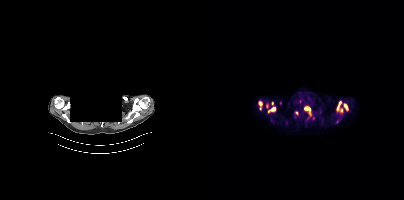
Findings: Coordinates are pixels of the whole 404×200 image, on the PET (right) panel. (showing 9 of 10 foci) PSMA-avid tumor lesion bounding boxes (x1, y1, x2, y2): x1=337 y1=101 x2=342 y2=112 / x1=304 y1=106 x2=311 y2=116 / x1=268 y1=106 x2=275 y2=112 / x1=259 y1=101 x2=262 y2=105 / x1=344 y1=104 x2=347 y2=110. Small PSMA-avid foci (2 to 4 PET voxels across) near (center x, center y): (272, 103) / (266, 105) / (296, 113) / (260, 108).
- Two-panel axial: CT | PSMA PET, 18F-PSMA tracer
- slice 310 of 401
- a rectangle over the head was blacked out to remove identifiable facial features